- Left: CT. Right: PSMA PET, same axial level, 18F-PSMA tracer
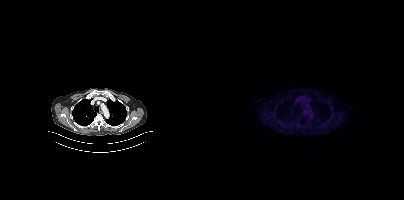
Findings: This slice has no annotated PSMA-avid lesion.